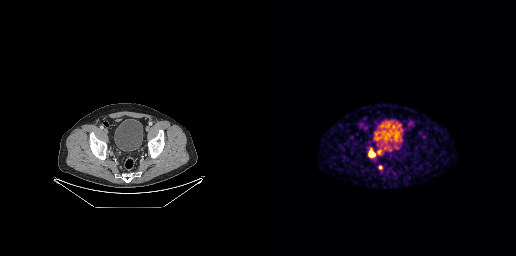
Coordinates are pixels of the whole 516×256 image, on the PET (right) panel. (showing 2 of 3 foci) PSMA-avid tumor lesion bounding boxes (x1, y1, x2, y2): x1=368 y1=150 x2=374 y2=157; x1=378 y1=150 x2=380 y2=154.